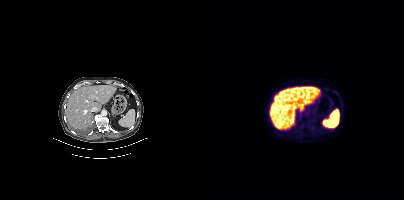
Only PSMA-avid lesion pieces thinner than 2 PET voxels on this slice (not listed).